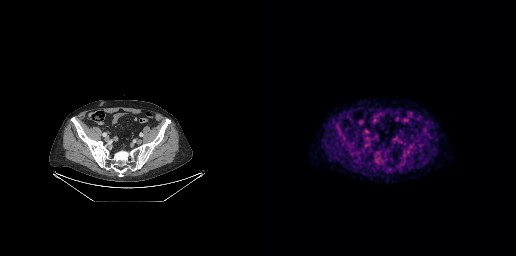
No PSMA-avid tumor lesions on this slice.